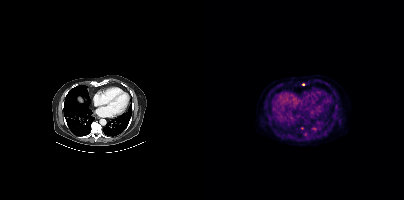
Two-panel axial: CT | PSMA PET, [18F]PSMA-1007 tracer. Acquired on Siemens Biograph mCT Flow 20. Slice 292 of 448. Coordinates are pixels of the whole 404×200 image, on the PET (right) panel. (showing 2 of 3 foci) Small PSMA-avid foci (2 to 4 PET voxels across) near (center x, center y): (313, 128) | (303, 84).